Two-panel axial: CT | PSMA PET, [18F]PSMA-1007 tracer. Acquired on Siemens Biograph mCT Flow 20. PET matrix 200×200, 4.1 mm in-plane voxel size.
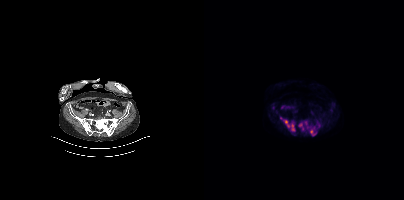
Coordinates are pixels of the whole 404×200 image, on the PET (right) panel. PSMA-avid tumor lesion bounding boxes:
| # | x0 | y0 | x1 | y1 |
|---|---|---|---|---|
| 1 | 280 | 117 | 295 | 131 |
| 2 | 298 | 121 | 307 | 131 |
| 3 | 310 | 128 | 316 | 135 |
| 4 | 316 | 120 | 319 | 125 |